- Left: CT. Right: PSMA PET, same axial level, 68Ga-PSMA tracer
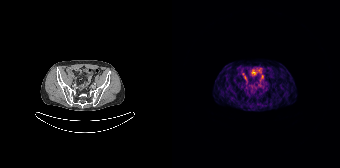
Findings: No tumor lesions annotated on this slice.